Left: CT. Right: PSMA PET, same axial level, 18F-PSMA tracer. Slice 209 of 452. PET matrix 200×200, 4.1 mm in-plane voxel size.
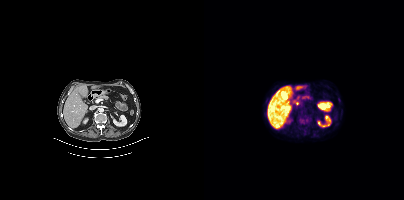
Coordinates are pixels of the whole 404×200 image, on the PET (right) panel. PSMA-avid tumor lesion bounding boxes:
| # | x0 | y0 | x1 | y1 |
|---|---|---|---|---|
| 1 | 300 | 118 | 304 | 123 |
Small PSMA-avid focus (2 to 4 PET voxels across) near (center x, center y): (307, 120).